Technique: Two-panel axial: CT | PSMA PET, [18F]PSMA-1007 tracer. acquired on Siemens Biograph mCT Flow 20. PET matrix 200×200, 4.1 mm in-plane voxel size.
Note: De-identified by setting a box covering the face to black before release.
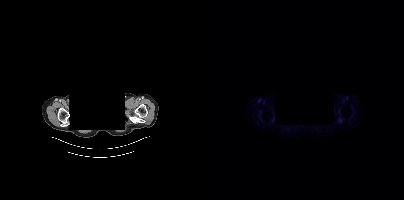
Findings: This slice has no annotated PSMA-avid lesion.